Two-panel axial: CT | PSMA PET, 18F-PSMA tracer. Acquired on Siemens Biograph mCT Flow 20.
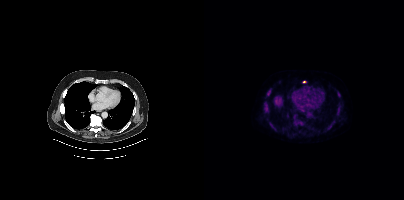
Coordinates are pixels of the whole 404×200 image, on the PET (right) panel. PSMA-avid tumor lesion bounding boxes (x0, y0)-(x1, y1): (264, 104)-(269, 112); (296, 120)-(302, 125); (267, 88)-(271, 95); (337, 92)-(340, 96); (271, 125)-(275, 128); (331, 121)-(335, 124); (268, 120)-(270, 124). Small PSMA-avid foci (2 to 4 PET voxels across) near (center x, center y): (337, 112); (339, 107); (295, 116); (304, 81).